Technique: Paired axial CT (left) and PSMA PET (right), 18F tracer. slice 49 of 263. PET matrix 256×256, 2.7 mm in-plane voxel size.
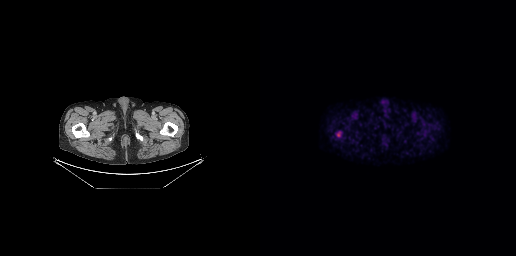
Findings: Coordinates are pixels of the whole 516×256 image, on the PET (right) panel. PSMA-avid tumor lesion bounding box (x0, y0)-(x1, y1): (336, 131)-(341, 137).